- Two-panel axial: CT | PSMA PET, 68Ga tracer
- slice 85 of 409
- PET matrix 200×200, 4.1 mm in-plane voxel size
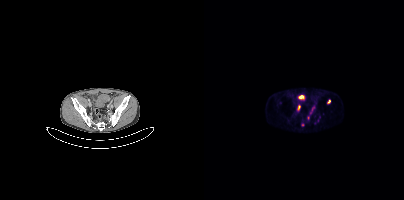
Findings: Coordinates are pixels of the whole 404×200 image, on the PET (right) panel. PSMA-avid tumor lesion bounding boxes (x0, y0)-(x1, y1): (309, 105)-(315, 116) / (297, 105)-(300, 110). Small PSMA-avid foci (2 to 4 PET voxels across) near (center x, center y): (329, 101) / (302, 124).